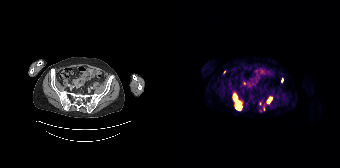
{"modality":"PSMA PET/CT","view":"axial","tracer":"68Ga","image_size":[340,168],"boxes_on":"pet_panel","coord_format":"x0,y0,x1,y1","partial":true,"lesion_bboxes":[[233,94,241,109],[267,97,271,103],[281,78,283,82]],"small_foci_centers":[[224,72]]}